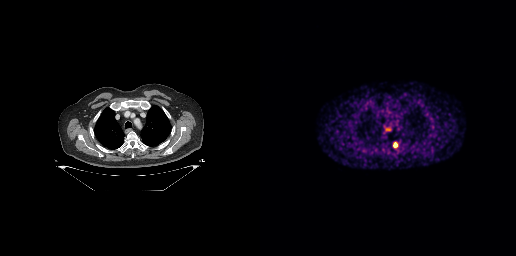
{"modality":"PSMA PET/CT","view":"axial","tracer":"68Ga","image_size":[516,256],"boxes_on":"pet_panel","coord_format":"x0,y0,x1,y1","lesion_bboxes":[[393,143,397,147]]}